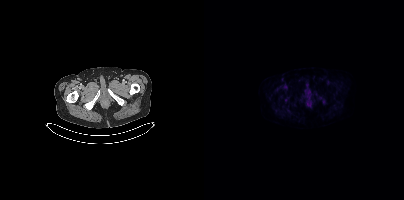
No tumor lesions annotated on this slice.
modality: PSMA PET/CT | tracer: 18F-PSMA | view: axial | PET matrix: 200×200